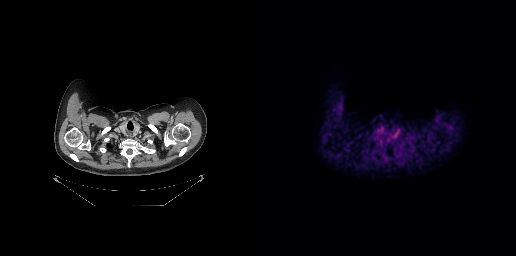
This slice has no annotated PSMA-avid lesion.